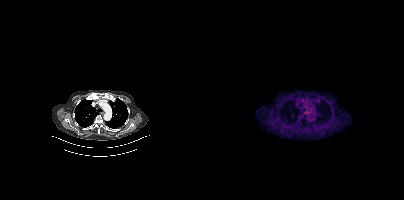
Findings: No tumor lesions annotated on this slice.
- Two-panel axial: CT | PSMA PET, 68Ga-PSMA tracer